Technique: Two-panel axial: CT | PSMA PET, [18F]PSMA-1007 tracer. slice 324 of 411.
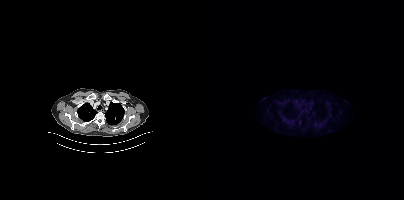
Findings: Negative for PSMA-avid disease on this slice.